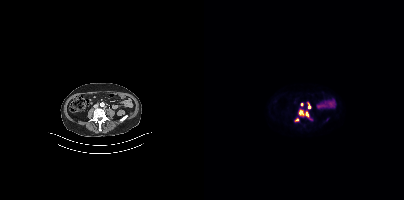
{"modality":"PSMA PET/CT","view":"axial","tracer":"18F-PSMA","image_size":[404,200],"boxes_on":"pet_panel","coord_format":"x0,y0,x1,y1","lesion_bboxes":[[299,110,303,115],[307,102,310,108],[305,111,309,117]],"small_foci_centers":[[296,119],[301,104]]}